modality: PSMA PET/CT | tracer: 18F-PSMA | view: axial | PET matrix: 256×256
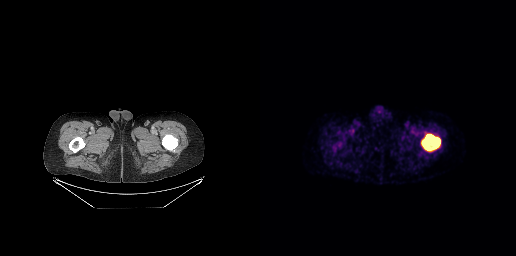
Coordinates are pixels of the whole 516×256 image, on the PET (right) panel. PSMA-avid tumor lesion bounding box (x0, y0)-(x1, y1): (421, 134)-(440, 151).